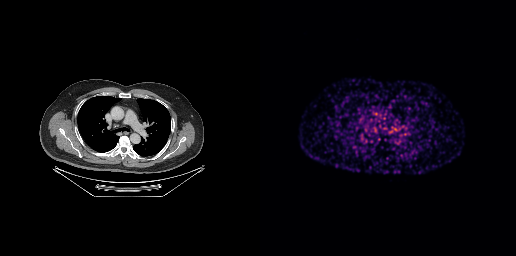
No PSMA-avid tumor lesions on this slice.